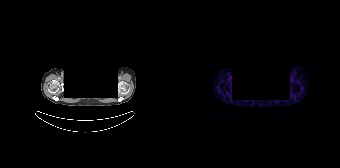
{"modality":"PSMA PET/CT","view":"axial","tracer":"68Ga-PSMA","image_size":[340,168],"boxes_on":"pet_panel","coord_format":"x0,y0,x1,y1","psma_avid_lesions":false,"de-identification":"head region blacked out before release"}